Two-panel axial: CT | PSMA PET, 18F tracer. Acquired on GE Discovery 690. Slice position z = -1007 mm. PET matrix 256×256, 2.7 mm in-plane voxel size.
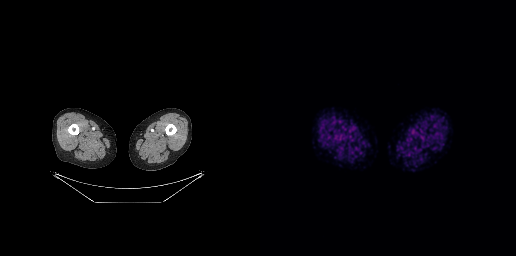
This slice has no annotated PSMA-avid lesion.